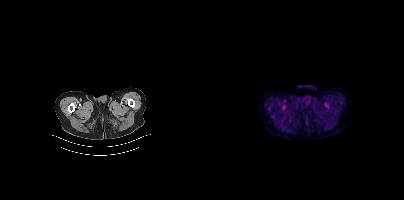
Paired axial CT (left) and PSMA PET (right), [18F]PSMA-1007 tracer. Slice position z = -1504 mm. PET matrix 200×200, 4.1 mm in-plane voxel size. This slice has no annotated PSMA-avid lesion.